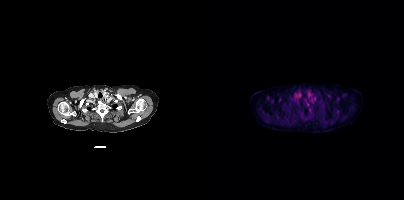
{"modality":"PSMA PET/CT","view":"axial","tracer":"18F-PSMA","image_size":[404,200],"boxes_on":"pet_panel","coord_format":"x0,y0,x1,y1","psma_avid_lesions":false}